Left: CT. Right: PSMA PET, same axial level, 18F-PSMA tracer. Acquired on Siemens Biograph mCT Flow 20. Slice 338 of 433. PET matrix 200×200, 4.1 mm in-plane voxel size.
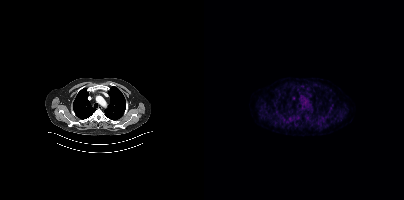
This slice has no annotated PSMA-avid lesion.